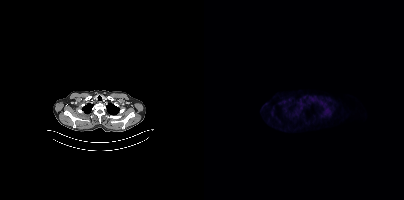
modality: PSMA PET/CT | tracer: 18F | view: axial
This slice has no annotated PSMA-avid lesion.